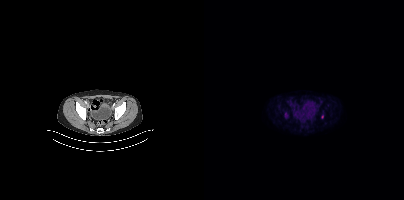
Findings: Only PSMA-avid lesion pieces thinner than 2 PET voxels on this slice (not listed).
- Paired axial CT (left) and PSMA PET (right), [18F]PSMA-1007 tracer